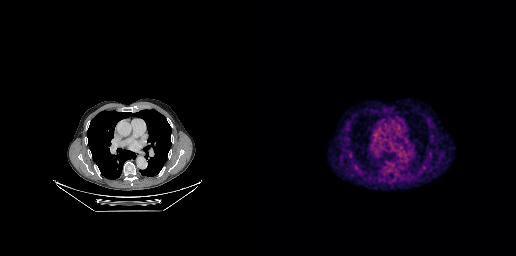
Technique: Paired axial CT (left) and PSMA PET (right), [18F]PSMA-1007 tracer. slice position z = -421 mm. PET matrix 256×256, 2.7 mm in-plane voxel size.
Findings: Negative for PSMA-avid disease on this slice.